Technique: Two-panel axial: CT | PSMA PET, 18F tracer.
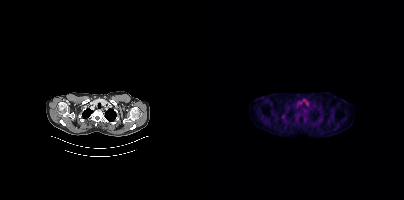
Findings: Negative for PSMA-avid disease on this slice.